Technique: Left: CT. Right: PSMA PET, same axial level, 18F-PSMA tracer. acquired on Siemens Biograph mCT Flow 20. slice position z = -916 mm. PET matrix 200×200, 4.1 mm in-plane voxel size.
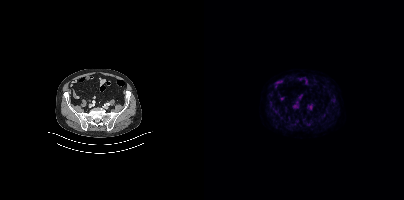
Findings: Only PSMA-avid lesion pieces thinner than 2 PET voxels on this slice (not listed).